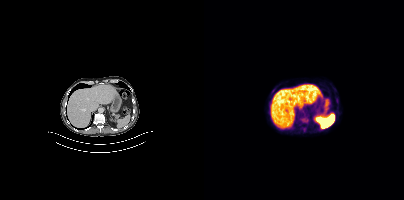
Coordinates are pixels of the whole 404×200 image, on the PET (right) panel. PSMA-avid tumor lesion bounding boxes:
| # | x0 | y0 | x1 | y1 |
|---|---|---|---|---|
| 1 | 301 | 117 | 307 | 122 |
Two-panel axial: CT | PSMA PET, 18F tracer. Slice 219 of 413. PET matrix 200×200, 4.1 mm in-plane voxel size.